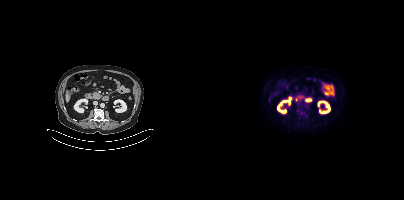
Technique: Two-panel axial: CT | PSMA PET, [18F]PSMA-1007 tracer.
Findings: Negative for PSMA-avid disease on this slice.